- Two-panel axial: CT | PSMA PET, 18F tracer
- face de-identified by blanking a block of the head
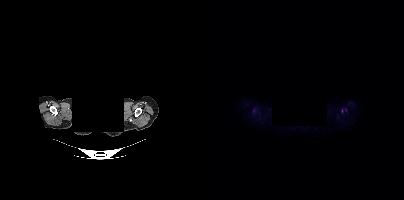
Findings: Coordinates are pixels of the whole 404×200 image, on the PET (right) panel. (showing 1 of 2 foci) Small PSMA-avid focus (2 to 4 PET voxels across) near (center x, center y): (254, 110).